Left: CT. Right: PSMA PET, same axial level, 18F-PSMA tracer. PET matrix 200×200, 4.1 mm in-plane voxel size.
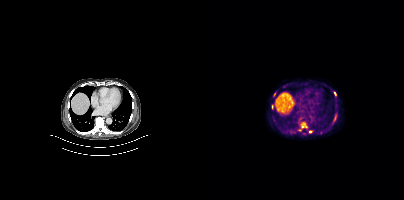
Coordinates are pixels of the whole 404×200 image, on the PET (right) panel. (showing 6 of 7 foci) PSMA-avid tumor lesion bounding box (x0, y0)-(x1, y1): (301, 122)-(307, 128). Small PSMA-avid foci (2 to 4 PET voxels across) near (center x, center y): (310, 131) / (335, 93) / (274, 94) / (272, 106) / (299, 129).